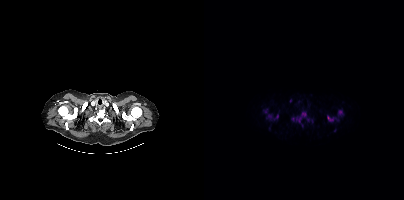
Left: CT. Right: PSMA PET, same axial level, [18F]PSMA-1007 tracer. Acquired on Siemens Biograph mCT Flow 20. Slice 351 of 423. Coordinates are pixels of the whole 404×200 image, on the PET (right) panel. (showing 8 of 9 foci) PSMA-avid tumor lesion bounding boxes (x0,y0,x1,y1): [296,112,306,122]; [266,114,278,120]; [327,115,335,121]; [338,110,342,114]; [263,109,267,113]. Small PSMA-avid foci (2 to 4 PET voxels across) near (center x, center y): (293, 119); (290, 100); (307, 119).